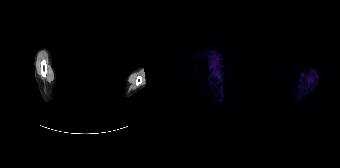
No tumor lesions annotated on this slice.
The head region is masked for de-identification.